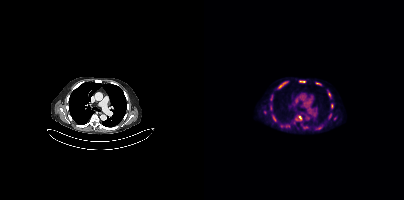
Coordinates are pixels of the whole 404×200 image, on the PET (right) panel. (showing 10 of 13 foci) PSMA-avid tumor lesion bounding boxes (x1, y1, x2, y2): x1=278 y1=81 x2=287 y2=88 | x1=299 y1=80 x2=305 y2=82 | x1=316 y1=82 x2=321 y2=85 | x1=328 y1=92 x2=330 y2=97 | x1=273 y1=117 x2=276 y2=121 | x1=303 y1=126 x2=307 y2=128. Small PSMA-avid foci (2 to 4 PET voxels across) near (center x, center y): (299, 117) | (330, 115) | (332, 107) | (320, 127).